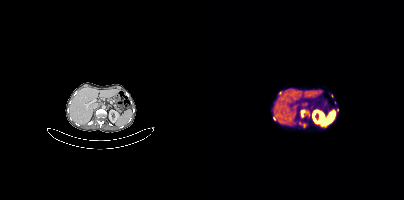
Two-panel axial: CT | PSMA PET, [68Ga]Ga-PSMA-11 tracer. PET matrix 200×200, 4.1 mm in-plane voxel size.
Coordinates are pixels of the whole 404×200 image, on the PET (right) panel. PSMA-avid tumor lesion bounding boxes (partial; 2 more foci not listed):
| # | x0 | y0 | x1 | y1 |
|---|---|---|---|---|
| 1 | 300 | 110 | 309 | 117 |
| 2 | 303 | 123 | 305 | 127 |
Small PSMA-avid foci (2 to 4 PET voxels across) near (center x, center y): (280, 92); (274, 118); (337, 109); (299, 123).